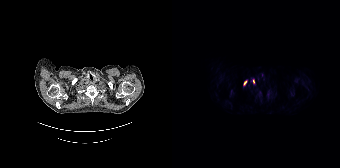
Coordinates are pixels of the whole 340×168 image, on the PET (right) panel. PSMA-avid tumor lesion bounding box (x0,y0,x1,y1): [243,80,247,85]. Small PSMA-avid focus (2 to 4 PET voxels across) near (center x, center y): (253, 81).
modality: PSMA PET/CT | tracer: [18F]PSMA-1007 | view: axial | PET matrix: 168×168